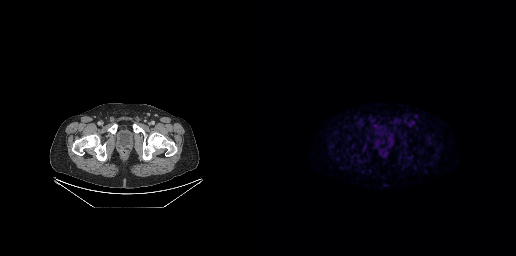
No PSMA-avid tumor lesions on this slice.